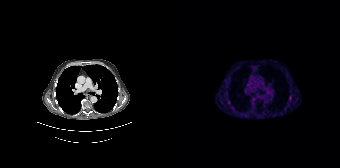
Two-panel axial: CT | PSMA PET, 68Ga tracer. Acquired on Siemens Biograph 64-4R TruePoint. PET matrix 168×168, 4.1 mm in-plane voxel size.
Coordinates are pixels of the whole 340×168 image, on the PET (right) panel. PSMA-avid tumor lesion bounding boxes:
| # | x0 | y0 | x1 | y1 |
|---|---|---|---|---|
| 1 | 227 | 100 | 230 | 104 |
Small PSMA-avid foci (2 to 4 PET voxels across) near (center x, center y): (290, 97); (246, 115); (290, 90); (232, 107).